Paired axial CT (left) and PSMA PET (right), 18F-PSMA tracer. Acquired on GE Discovery 690. Slice position z = -746 mm. PET matrix 256×256, 2.7 mm in-plane voxel size.
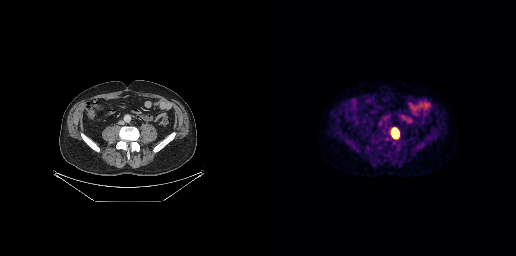
Coordinates are pixels of the whole 516×256 image, on the PET (right) panel. PSMA-avid tumor lesion bounding box (x1, y1, x2, y2): x1=391 y1=128 x2=398 y2=138.